Two-panel axial: CT | PSMA PET, 18F tracer. Acquired on Siemens Biograph mCT Flow 20. PET matrix 200×200, 4.1 mm in-plane voxel size.
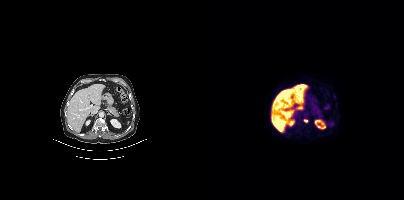
Coordinates are pixels of the whole 404×200 image, on the PET (right) panel. Small PSMA-avid focus (2 to 4 PET voxels across) near (center x, center y): (306, 120).